modality: PSMA PET/CT | tracer: [18F]PSMA-1007 | view: axial | PET matrix: 200×200 | redaction: facial region redacted
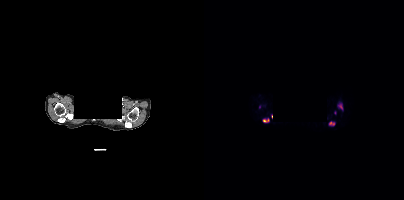
Coordinates are pixels of the whole 404×200 image, on the PET (right) panel. PSMA-avid tumor lesion bounding boxes (x1, y1, x2, y2): x1=337 y1=103 x2=343 y2=110 / x1=262 y1=118 x2=269 y2=122 / x1=329 y1=122 x2=334 y2=125. Small PSMA-avid foci (2 to 4 PET voxels across) near (center x, center y): (335, 112) / (259, 106).